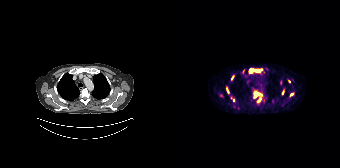
modality: PSMA PET/CT | tracer: [68Ga]Ga-PSMA-11 | view: axial
Coordinates are pixels of the whole 340×168 image, on the PET (right) panel. PSMA-avid tumor lesion bounding boxes (x0, y0)-(x1, y1): (249, 69)-(262, 72); (254, 92)-(259, 97); (231, 75)-(234, 80). Small PSMA-avid foci (2 to 4 PET voxels across) near (center x, center y): (289, 81); (282, 92); (227, 90); (291, 94); (233, 100); (258, 100).